modality: PSMA PET/CT | tracer: 18F-PSMA | view: axial
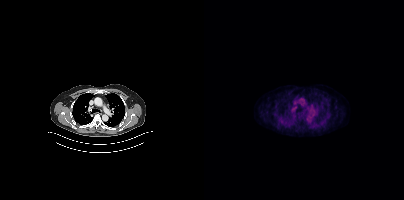
No tumor lesions annotated on this slice.